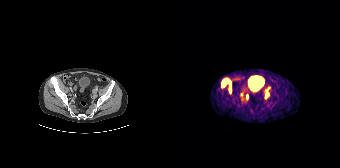
modality: PSMA PET/CT | tracer: [68Ga]Ga-PSMA-11 | view: axial | PET matrix: 168×168
Coordinates are pixels of the whole 340×168 image, on the PET (right) panel. PSMA-avid tumor lesion bounding boxes (x1, y1, x2, y2): x1=221 y1=78 x2=231 y2=93; x1=265 y1=90 x2=268 y2=98. Small PSMA-avid foci (2 to 4 PET voxels across) near (center x, center y): (247, 96); (241, 94); (268, 87).